Paired axial CT (left) and PSMA PET (right), [68Ga]Ga-PSMA-11 tracer. Acquired on GE Discovery 690. Slice 257 of 263. PET matrix 256×256, 2.7 mm in-plane voxel size. The face region was removed for patient privacy by blanking a rectangle over the head.
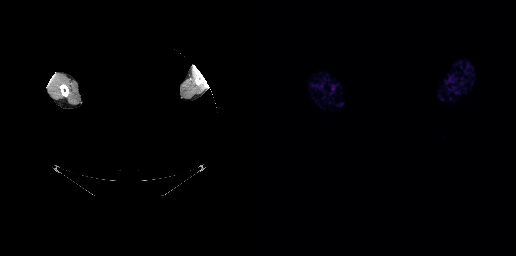
No tumor lesions annotated on this slice.